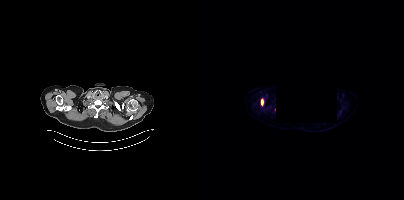
{"modality":"PSMA PET/CT","view":"axial","tracer":"18F","image_size":[404,200],"boxes_on":"pet_panel","coord_format":"x0,y0,x1,y1","deidentification":"rectangular block set to black","partial":true,"lesion_bboxes":[[260,98,264,105]]}